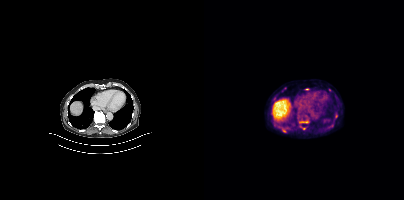
modality: PSMA PET/CT | tracer: 18F-PSMA | view: axial
Coordinates are pixels of the whole 404×200 image, on the PET (right) panel. (showing 5 of 6 foci) PSMA-avid tumor lesion bounding box (x1, y1, x2, y2): x1=300 y1=121 x2=308 y2=122. Small PSMA-avid foci (2 to 4 PET voxels across) near (center x, center y): (284, 130); (306, 89); (336, 116); (303, 128).